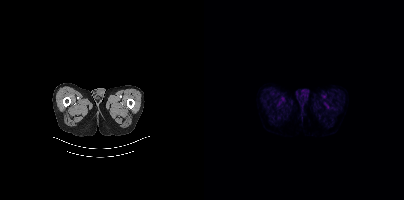
Paired axial CT (left) and PSMA PET (right), 18F-PSMA tracer. Slice position z = -191 mm. No tumor lesions annotated on this slice.